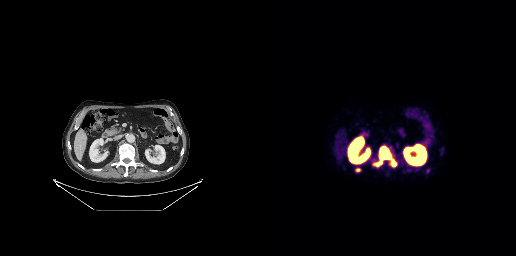
modality: PSMA PET/CT | tracer: [68Ga]Ga-PSMA-11 | view: axial
Coordinates are pixels of the whole 516×256 image, on the PET (right) panel. PSMA-avid tumor lesion bounding boxes (x0,y0,x1,y1): [380,147,396,166], [373,160,380,166], [355,168,360,172].